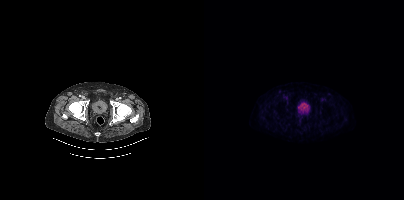
Paired axial CT (left) and PSMA PET (right), 18F-PSMA tracer. Slice position z = -1414 mm. No PSMA-avid tumor lesions on this slice.